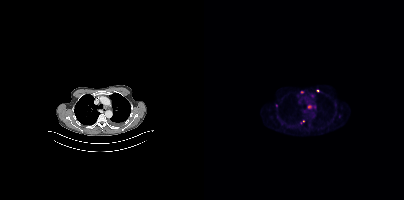
Coordinates are pixels of the whole 404×200 image, on the PET (right) panel. (showing 3 of 7 foci) PSMA-avid tumor lesion bounding box (x1, y1, x2, y2): x1=307 y1=105 x2=311 y2=108. Small PSMA-avid foci (2 to 4 PET voxels across) near (center x, center y): (301, 122) / (317, 90).